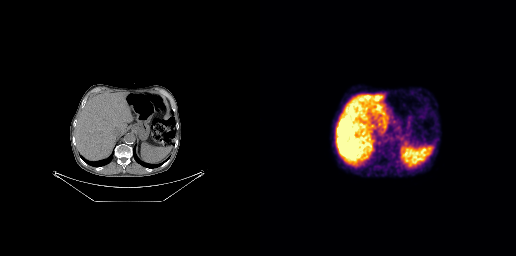
Two-panel axial: CT | PSMA PET, [68Ga]Ga-PSMA-11 tracer. Slice 129 of 227. PET matrix 256×256, 2.7 mm in-plane voxel size. No PSMA-avid tumor lesions on this slice.